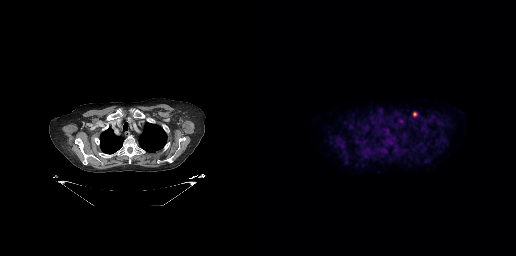
Coordinates are pixels of the whole 516×256 image, on the PET (right) panel. PSMA-avid tumor lesion bounding box (x0,y0,x1,y1): [413,112,417,116].